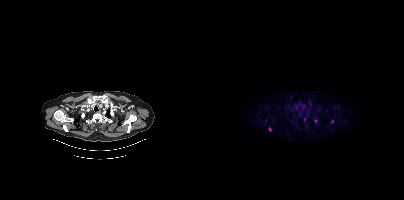
Coordinates are pixels of the whole 404×200 image, on the PET (right) panel. Small PSMA-avid foci (2 to 4 PET voxels across) near (center x, center y): (332, 121) (270, 129) (304, 119) (315, 120). Two-panel axial: CT | PSMA PET, [18F]PSMA-1007 tracer. Slice position z = -862 mm. PET matrix 200×200, 4.1 mm in-plane voxel size.